modality: PSMA PET/CT | tracer: 68Ga-PSMA | view: axial | PET matrix: 168×168
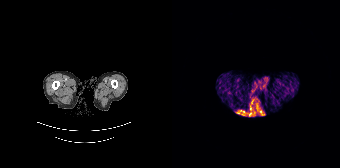
No tumor lesions annotated on this slice.